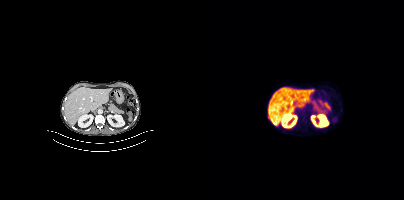
Findings: No tumor lesions annotated on this slice.
- Two-panel axial: CT | PSMA PET, 18F-PSMA tracer
- slice position z = -584 mm